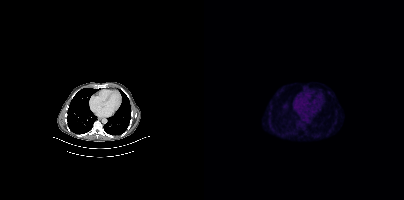
This slice has no annotated PSMA-avid lesion.
modality: PSMA PET/CT | tracer: [18F]PSMA-1007 | view: axial